Left: CT. Right: PSMA PET, same axial level, [18F]PSMA-1007 tracer. Acquired on GE Discovery 690.
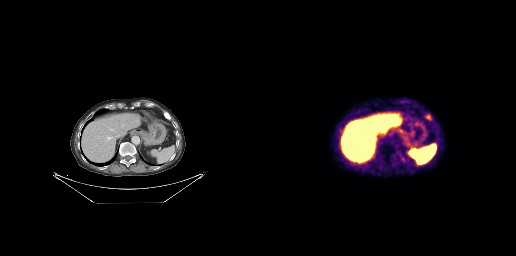
Coordinates are pixels of the whole 516×256 image, on the PET (right) panel. PSMA-avid tumor lesion bounding box (x1, y1, x2, y2): x1=425 y1=114 x2=431 y2=119.